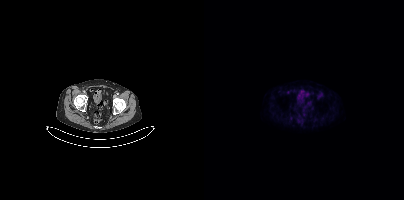
No PSMA-avid tumor lesions on this slice.